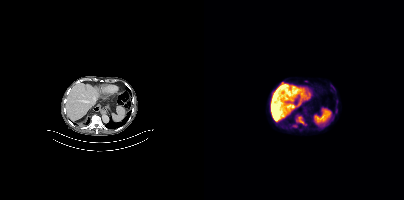
Coordinates are pixels of the whole 404×200 image, on the PET (right) panel. (showing 1 of 3 foci) PSMA-avid tumor lesion bounding box (x0, y0)-(x1, y1): (296, 116)-(304, 124). Left: CT. Right: PSMA PET, same axial level, 18F tracer. Acquired on Siemens Biograph mCT Flow 20. Slice 209 of 375. PET matrix 200×200, 4.1 mm in-plane voxel size.